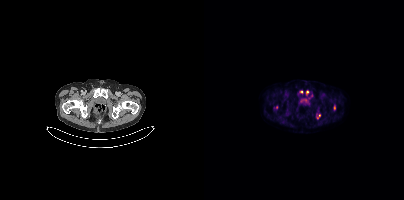
Coordinates are pixels of the whole 404×200 image, on the PET (right) panel. PSMA-avid tumor lesion bounding box (x0, y0)-(x1, y1): (306, 90)-(308, 94). Small PSMA-avid foci (2 to 4 PET voxels across) near (center x, center y): (334, 107); (276, 107); (319, 115); (301, 91); (317, 117).